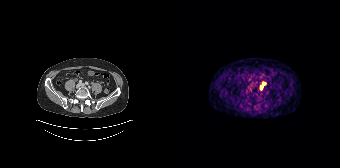
Findings: Coordinates are pixels of the whole 340×168 image, on the PET (right) panel. Small PSMA-avid foci (2 to 4 PET voxels across) near (center x, center y): (264, 83); (261, 87).
- Left: CT. Right: PSMA PET, same axial level, 68Ga tracer
- slice 68 of 195
- PET matrix 168×168, 4.1 mm in-plane voxel size